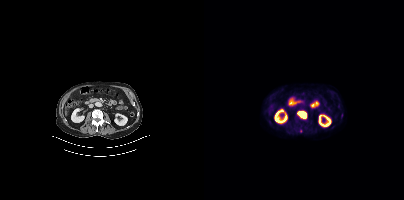
- Paired axial CT (left) and PSMA PET (right), [18F]PSMA-1007 tracer
- PET matrix 200×200, 4.1 mm in-plane voxel size
Findings: Coordinates are pixels of the whole 404×200 image, on the PET (right) panel. PSMA-avid tumor lesion bounding box (x0, y0)-(x1, y1): (298, 112)-(306, 118).